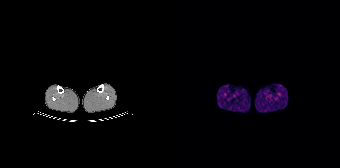
Paired axial CT (left) and PSMA PET (right), 68Ga-PSMA tracer. No PSMA-avid tumor lesions on this slice.